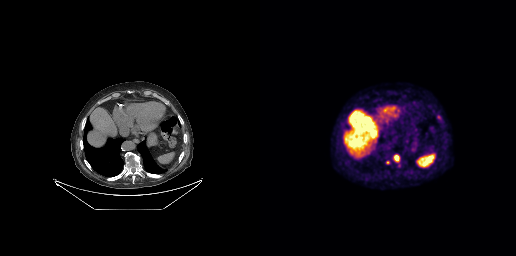
{"modality":"PSMA PET/CT","view":"axial","tracer":"[18F]PSMA-1007","image_size":[516,256],"boxes_on":"pet_panel","coord_format":"x0,y0,x1,y1","lesion_bboxes":[[394,155,399,161]],"small_foci_centers":[[387,162]]}